Two-panel axial: CT | PSMA PET, 18F-PSMA tracer. Slice position z = -1440 mm.
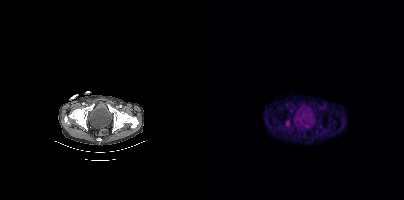
Coordinates are pixels of the whole 404×200 image, on the PET (right) panel. PSMA-avid tumor lesion bounding boxes:
| # | x0 | y0 | x1 | y1 |
|---|---|---|---|---|
| 1 | 286 | 120 | 289 | 125 |